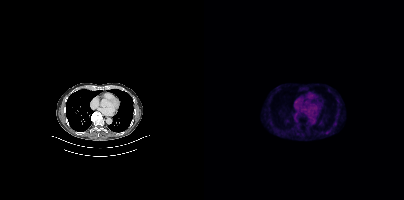
{"image_size":[404,200],"boxes_on":"pet_panel","coord_format":"x0,y0,x1,y1","partial":true,"lesion_bboxes":[],"modality":"PSMA PET/CT","view":"axial","tracer":"18F"}